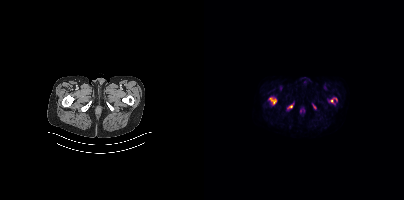
- Left: CT. Right: PSMA PET, same axial level, [18F]PSMA-1007 tracer
- slice position z = -1524 mm
Findings: Coordinates are pixels of the whole 404×200 image, on the PET (right) panel. PSMA-avid tumor lesion bounding boxes (x0,y0,x1,y1): [270,98,276,103], [288,105,292,108]. Small PSMA-avid foci (2 to 4 PET voxels across) near (center x, center y): (332, 100), (335, 99).